Technique: Paired axial CT (left) and PSMA PET (right), 18F tracer. slice position z = -1100 mm. PET matrix 200×200, 4.1 mm in-plane voxel size.
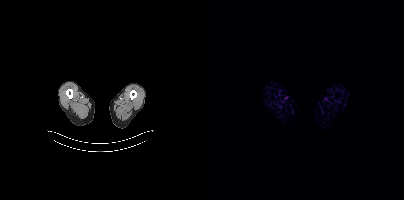
Findings: No tumor lesions annotated on this slice.